Left: CT. Right: PSMA PET, same axial level, 68Ga-PSMA tracer. Slice position z = -566 mm. PET matrix 168×168, 4.1 mm in-plane voxel size.
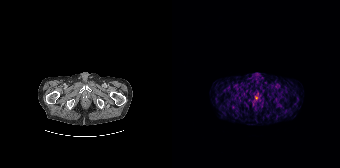
Negative for PSMA-avid disease on this slice.